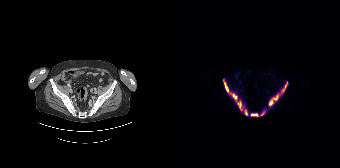
Two-panel axial: CT | PSMA PET, 18F tracer. Slice 52 of 165. PET matrix 168×168, 4.1 mm in-plane voxel size. Coordinates are pixels of the whole 340×168 image, on the PET (right) panel. PSMA-avid tumor lesion bounding boxes (x1, y1, x2, y2): x1=223 y1=78 x2=248 y2=115 / x1=268 y1=81 x2=288 y2=106 / x1=250 y1=110 x2=265 y2=116.